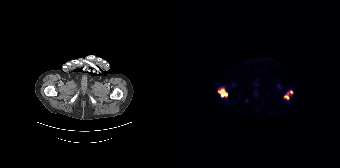
Coordinates are pixels of the whole 340×168 image, on the PET (right) panel. PSMA-avid tumor lesion bounding boxes (x0,y0,x1,y1): [218,87,227,97]; [284,93,288,99]. Small PSMA-avid focus (2 to 4 PET voxels across) near (center x, center y): (291, 92).